Two-panel axial: CT | PSMA PET, 68Ga tracer. Acquired on Siemens Biograph mCT Flow 20. Slice position z = -1202 mm. PET matrix 200×200, 4.1 mm in-plane voxel size.
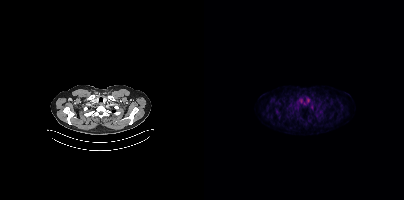
No tumor lesions annotated on this slice.